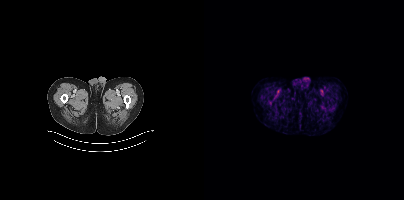
- Two-panel axial: CT | PSMA PET, 18F-PSMA tracer
Findings: No PSMA-avid tumor lesions on this slice.